- Paired axial CT (left) and PSMA PET (right), [68Ga]Ga-PSMA-11 tracer
- acquired on Siemens Biograph 64-4R TruePoint
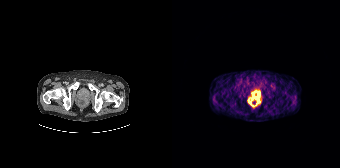
Findings: Coordinates are pixels of the whole 340×168 image, on the PET (right) panel. (showing 4 of 5 foci) PSMA-avid tumor lesion bounding boxes (x0,y0,x1,y1): [252,93,256,98], [257,91,259,95], [248,100,251,104]. Small PSMA-avid focus (2 to 4 PET voxels across) near (center x, center y): (258, 101).